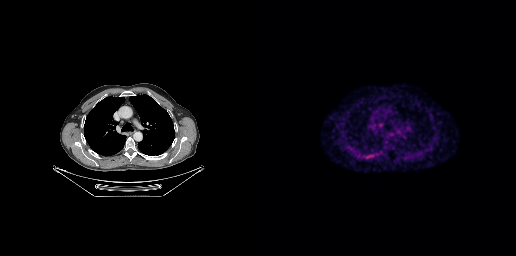
Coordinates are pixels of the whole 516×256 image, on the PET (right) panel. PSMA-avid tumor lesion bounding box (x0,y0,x1,y1): [379,123,382,127]. Left: CT. Right: PSMA PET, same axial level, 68Ga tracer.